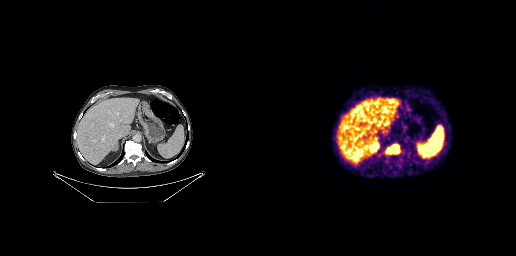
modality: PSMA PET/CT | tracer: 68Ga-PSMA | view: axial | PET matrix: 256×256
Coordinates are pixels of the whole 516×256 image, on the PET (right) panel. PSMA-avid tumor lesion bounding box (x0,y0,x1,y1): [388,145,399,153].